Technique: Left: CT. Right: PSMA PET, same axial level, [18F]PSMA-1007 tracer. acquired on Siemens Biograph mCT Flow 20. PET matrix 200×200, 4.1 mm in-plane voxel size.
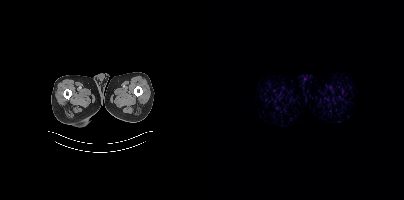
Findings: No PSMA-avid tumor lesions on this slice.